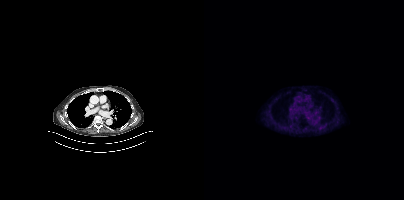
Technique: Paired axial CT (left) and PSMA PET (right), 18F-PSMA tracer. acquired on Siemens Biograph mCT Flow 20. slice position z = -552 mm. PET matrix 200×200, 4.1 mm in-plane voxel size.
Findings: Negative for PSMA-avid disease on this slice.